Paired axial CT (left) and PSMA PET (right), 18F-PSMA tracer. Acquired on Siemens Biograph mCT Flow 20.
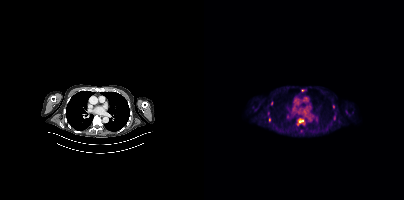
Coordinates are pixels of the whole 404×200 image, on the PET (right) panel. (showing 4 of 5 foci) PSMA-avid tumor lesion bounding box (x0, y0)-(x1, y1): (299, 119)-(303, 122). Small PSMA-avid foci (2 to 4 PET voxels across) near (center x, center y): (269, 119); (333, 106); (302, 90).